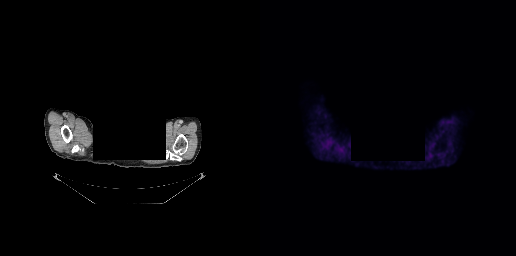
Findings: No PSMA-avid tumor lesions on this slice.
Technique: Paired axial CT (left) and PSMA PET (right), [18F]PSMA-1007 tracer. slice position z = -91 mm.
Note: Face de-identified by blanking a block of the head.